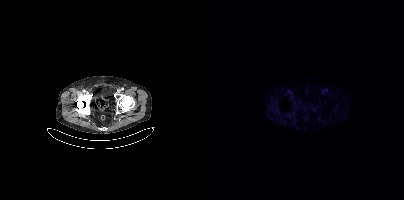
modality: PSMA PET/CT | tracer: 18F | view: axial
Negative for PSMA-avid disease on this slice.